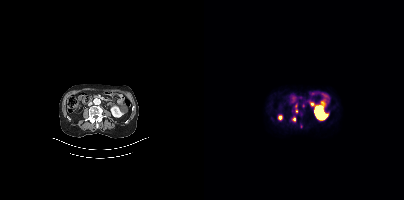
{"modality":"PSMA PET/CT","view":"axial","tracer":"68Ga","image_size":[404,200],"boxes_on":"pet_panel","coord_format":"x0,y0,x1,y1","partial":true,"lesion_bboxes":[[292,117,295,121],[302,103,304,107]],"small_foci_centers":[[296,111]]}